Paired axial CT (left) and PSMA PET (right), [18F]PSMA-1007 tracer. Slice 69 of 401. PET matrix 200×200, 4.1 mm in-plane voxel size.
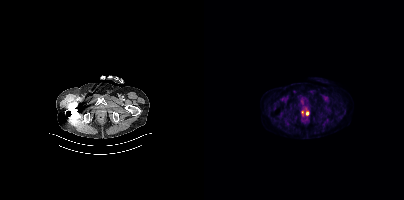
Coordinates are pixels of the whole 404×200 image, on the PET (right) panel. (showing 1 of 2 foci) Small PSMA-avid focus (2 to 4 PET voxels across) near (center x, center y): (307, 113).